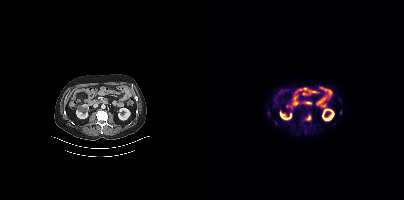
Technique: Two-panel axial: CT | PSMA PET, 18F tracer. PET matrix 200×200, 4.1 mm in-plane voxel size.
Findings: Coordinates are pixels of the whole 404×200 image, on the PET (right) panel. (showing 1 of 3 foci) PSMA-avid tumor lesion bounding box (x1, y1, x2, y2): x1=305 y1=114 x2=311 y2=120.